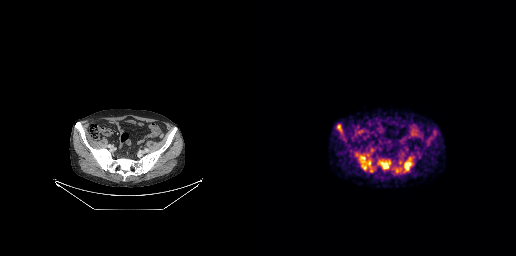
modality: PSMA PET/CT | tracer: [18F]PSMA-1007 | view: axial
Coordinates are pixels of the whole 516×256 image, on the PET (right) panel. (showing 5 of 6 foci) PSMA-avid tumor lesion bounding boxes (x0,y0,x1,y1): [359,156,370,170] [404,157,412,171] [378,160,390,169] [336,124,342,134]. Small PSMA-avid focus (2 to 4 PET voxels across) near (center x, center y): (371, 170).